Paired axial CT (left) and PSMA PET (right), [18F]PSMA-1007 tracer. Acquired on GE Discovery 690. PET matrix 256×256, 2.7 mm in-plane voxel size.
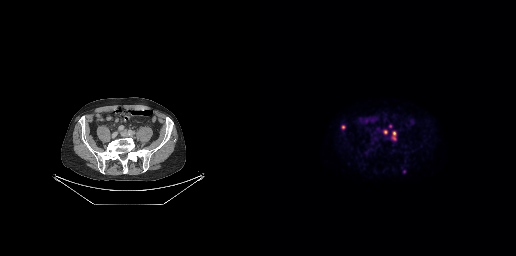
Coordinates are pixels of the whole 516×256 image, on the PET (right) panel. PSMA-avid tumor lesion bounding boxes:
| # | x0 | y0 | x1 | y1 |
|---|---|---|---|---|
| 1 | 391 | 131 | 396 | 140 |
| 2 | 383 | 130 | 387 | 134 |
| 3 | 341 | 125 | 345 | 129 |
Small PSMA-avid foci (2 to 4 PET voxels across) near (center x, center y): (404, 171); (390, 126).